- Paired axial CT (left) and PSMA PET (right), 18F tracer
- acquired on Siemens Biograph mCT Flow 20
- slice position z = -1124 mm
- PET matrix 200×200, 4.1 mm in-plane voxel size
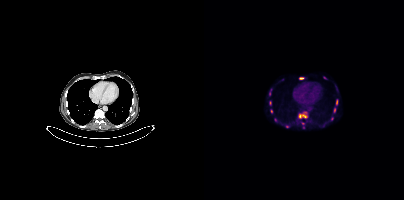
Findings: Coordinates are pixels of the whole 404×200 image, on the PET (right) panel. (showing 8 of 10 foci) PSMA-avid tumor lesion bounding boxes (x0, y0)-(x1, y1): (298, 112)-(307, 118); (299, 77)-(304, 79); (336, 100)-(337, 104); (334, 108)-(335, 112). Small PSMA-avid foci (2 to 4 PET voxels across) near (center x, center y): (270, 102); (271, 111); (324, 77); (302, 123).